- Left: CT. Right: PSMA PET, same axial level, 18F tracer
- acquired on Siemens Biograph mCT Flow 20
- slice position z = -398 mm
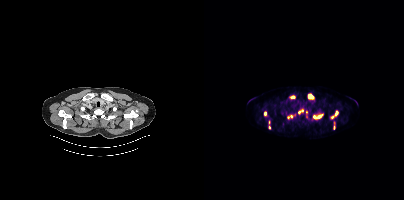
Findings: Coordinates are pixels of the whole 404×200 image, on the PET (right) panel. (showing 9 of 12 foci) PSMA-avid tumor lesion bounding boxes (x0, y0)-(x1, y1): (313, 113)-(323, 119) / (307, 93)-(314, 99) / (330, 110)-(338, 118) / (290, 96)-(295, 98) / (298, 109)-(303, 113) / (288, 115)-(292, 118). Small PSMA-avid foci (2 to 4 PET voxels across) near (center x, center y): (306, 112) / (269, 127) / (306, 116).